Two-panel axial: CT | PSMA PET, 18F tracer. Acquired on Siemens Biograph mCT Flow 20. PET matrix 200×200, 4.1 mm in-plane voxel size.
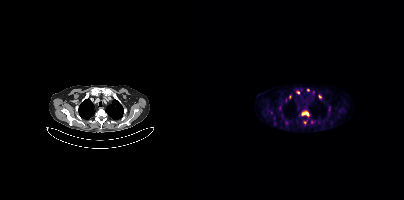
Coordinates are pixels of the whole 404×200 image, on the PET (right) panel. (showing 5 of 9 foci) PSMA-avid tumor lesion bounding box (x0, y0)-(x1, y1): (301, 111)-(309, 116). Small PSMA-avid foci (2 to 4 PET voxels across) near (center x, center y): (319, 96) | (298, 92) | (308, 89) | (304, 122).